Paired axial CT (left) and PSMA PET (right), 18F-PSMA tracer. Slice 229 of 299. PET matrix 256×256, 2.7 mm in-plane voxel size.
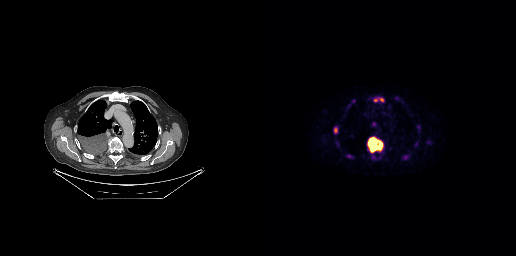
Coordinates are pixels of the whole 516×256 image, on the PET (right) panel. PSMA-avid tumor lesion bounding boxes (x0,y0,x1,y1): [367,136,383,152], [374,98,383,101], [334,127,337,133]. Small PSMA-avid foci (2 to 4 PET voxels across) near (center x, center y): (396, 98), (353, 100), (418, 126), (349, 155).